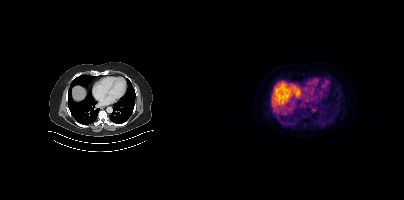
No PSMA-avid tumor lesions on this slice.